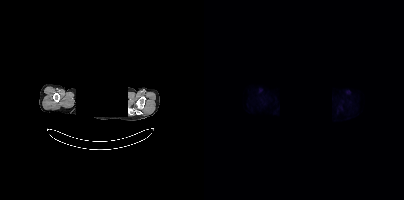
No tumor lesions annotated on this slice. A rectangular block over the head has been blanked out for de-identification. Left: CT. Right: PSMA PET, same axial level, [18F]PSMA-1007 tracer. PET matrix 200×200, 4.1 mm in-plane voxel size.